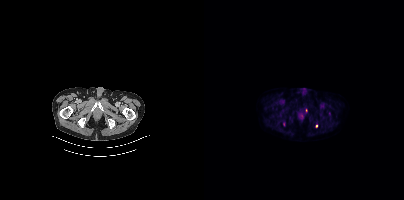
{"modality":"PSMA PET/CT","view":"axial","tracer":"[18F]PSMA-1007","image_size":[404,200],"boxes_on":"pet_panel","coord_format":"x0,y0,x1,y1","lesion_bboxes":[],"small_foci_centers":[[316,125],[306,110]]}